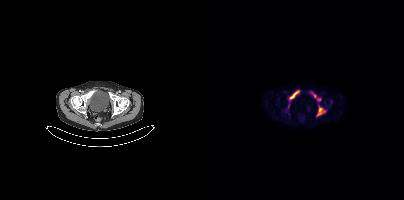
Coordinates are pixels of the whole 404×200 image, on the PET (right) panel. PSMA-avid tumor lesion bounding boxes:
| # | x0 | y0 | x1 | y1 |
|---|---|---|---|---|
| 1 | 316 | 106 | 325 | 116 |
| 2 | 289 | 90 | 299 | 100 |
| 3 | 311 | 92 | 320 | 101 |
Small PSMA-avid focus (2 to 4 PET voxels across) near (center x, center y): (288, 105).
Two-panel axial: CT | PSMA PET, 18F-PSMA tracer.